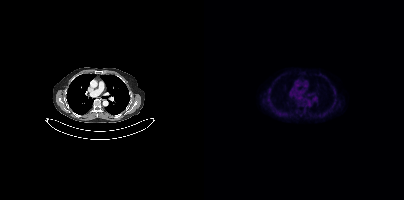
Negative for PSMA-avid disease on this slice. Left: CT. Right: PSMA PET, same axial level, 18F tracer. PET matrix 200×200, 4.1 mm in-plane voxel size.